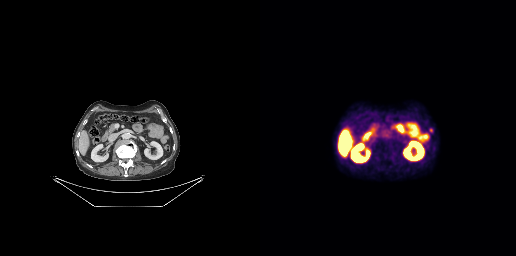
modality: PSMA PET/CT | tracer: [18F]PSMA-1007 | view: axial
No PSMA-avid tumor lesions on this slice.